Two-panel axial: CT | PSMA PET, 18F-PSMA tracer. Acquired on Siemens Biograph mCT Flow 20. PET matrix 200×200, 4.1 mm in-plane voxel size.
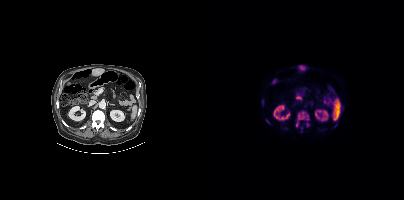
Coordinates are pixels of the whole 404×200 image, on the PET (right) panel. PSMA-avid tumor lesion bounding boxes:
| # | x0 | y0 | x1 | y1 |
|---|---|---|---|---|
| 1 | 295 | 110 | 309 | 127 |
| 2 | 296 | 96 | 301 | 99 |
Small PSMA-avid foci (2 to 4 PET voxels across) near (center x, center y): (267, 120); (301, 128); (301, 131).